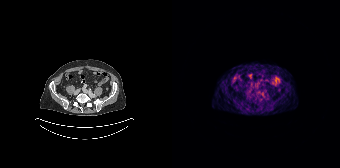
{"modality":"PSMA PET/CT","view":"axial","tracer":"[68Ga]Ga-PSMA-11","image_size":[340,168],"boxes_on":"pet_panel","coord_format":"x0,y0,x1,y1","psma_avid_lesions":false}